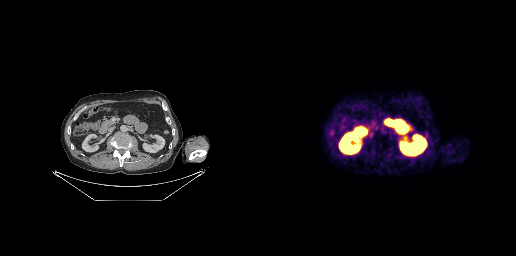
{"modality":"PSMA PET/CT","view":"axial","tracer":"68Ga-PSMA","image_size":[516,256],"boxes_on":"pet_panel","coord_format":"x0,y0,x1,y1","lesion_bboxes":[],"small_foci_centers":[[370,134]]}